- Left: CT. Right: PSMA PET, same axial level, 18F tracer
- acquired on Siemens Biograph mCT Flow 20
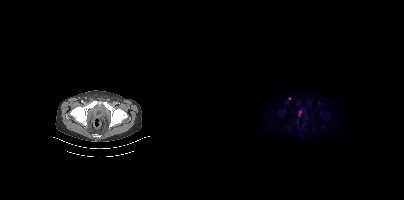
Findings: Coordinates are pixels of the whole 404×200 image, on the PET (right) panel. PSMA-avid tumor lesion bounding box (x0,y0,x1,y1): [299,111,301,115]. Small PSMA-avid focus (2 to 4 PET voxels across) near (center x, center y): (289, 98).